Left: CT. Right: PSMA PET, same axial level, [18F]PSMA-1007 tracer. Acquired on Siemens Biograph mCT Flow 20. Slice 318 of 427.
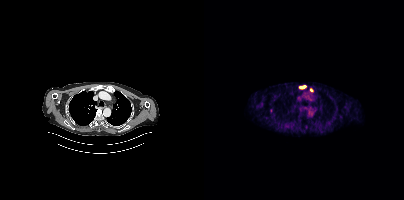
Coordinates are pixels of the whole 404×200 image, on the PET (right) panel. PSMA-avid tumor lesion bounding boxes (partial; 1 more focus not listed):
| # | x0 | y0 | x1 | y1 |
|---|---|---|---|---|
| 1 | 299 | 85 | 306 | 88 |
Small PSMA-avid focus (2 to 4 PET voxels across) near (center x, center y): (311, 90).